- Left: CT. Right: PSMA PET, same axial level, 68Ga tracer
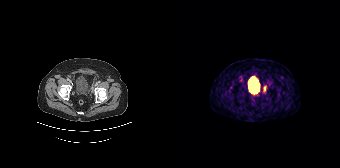
Findings: Coordinates are pixels of the whole 340×168 image, on the PET (right) panel. PSMA-avid tumor lesion bounding box (x0,y0,x1,y1): [263,86,266,91].